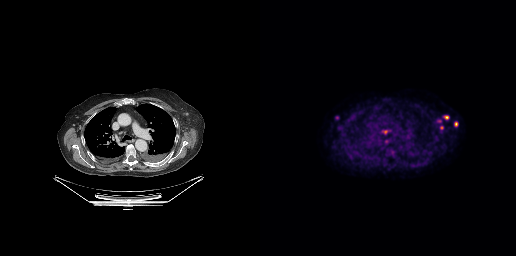
Two-panel axial: CT | PSMA PET, 18F-PSMA tracer. Acquired on GE Discovery 690. Slice 236 of 299.
Coordinates are pixels of the whole 516×256 image, on the PET (right) panel. PSMA-avid tumor lesion bounding boxes (partial; 1 more focus not listed):
| # | x0 | y0 | x1 | y1 |
|---|---|---|---|---|
| 1 | 381 | 130 | 390 | 134 |
| 2 | 335 | 116 | 339 | 119 |
| 3 | 454 | 122 | 457 | 126 |
Small PSMA-avid foci (2 to 4 PET voxels across) near (center x, center y): (441, 127); (446, 117); (351, 157); (438, 120); (386, 141).